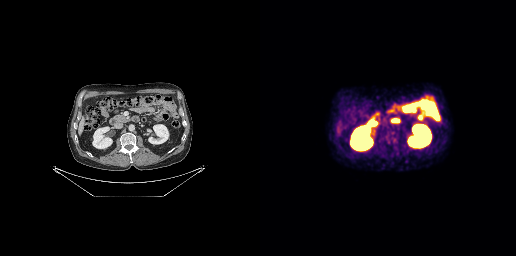
Paired axial CT (left) and PSMA PET (right), [68Ga]Ga-PSMA-11 tracer. Acquired on GE Discovery 690. Slice position z = -595 mm. No tumor lesions annotated on this slice.